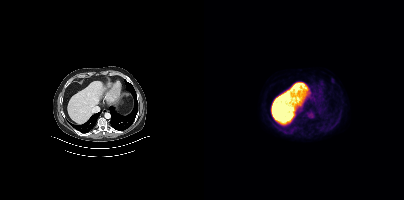
This slice has no annotated PSMA-avid lesion.
modality: PSMA PET/CT | tracer: 18F | view: axial | PET matrix: 200×200